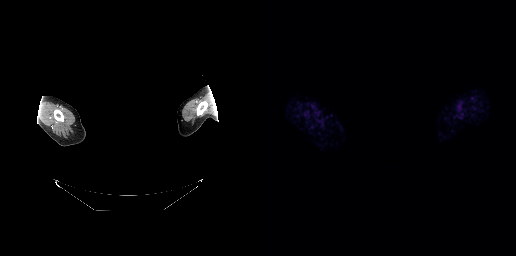
Findings: This slice has no annotated PSMA-avid lesion.
Technique: Two-panel axial: CT | PSMA PET, [68Ga]Ga-PSMA-11 tracer. acquired on GE Discovery 690.
Note: The face region was removed for patient privacy by blanking a rectangle over the head.